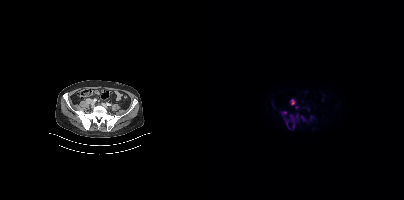
Coordinates are pixels of the whole 404×200 image, on the PET (right) panel. (showing 4 of 6 foci) PSMA-avid tumor lesion bounding boxes (x0, y0)-(x1, y1): (284, 113)-(306, 129) / (291, 99)-(295, 104) / (310, 116)-(314, 120) / (282, 111)-(286, 115).
modality: PSMA PET/CT | tracer: 18F-PSMA | view: axial